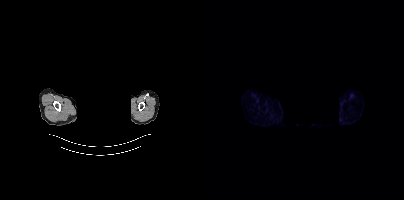
The head region is masked for de-identification. Left: CT. Right: PSMA PET, same axial level, [68Ga]Ga-PSMA-11 tracer. Slice 369 of 403. This slice has no annotated PSMA-avid lesion.